- Left: CT. Right: PSMA PET, same axial level, 18F tracer
- slice position z = -232 mm
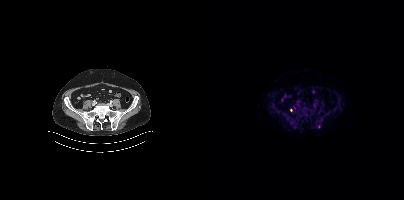
Findings: Coordinates are pixels of the whole 404×200 image, on the PET (right) panel. Small PSMA-avid focus (2 to 4 PET voxels across) near (center x, center y): (291, 110).